Technique: Paired axial CT (left) and PSMA PET (right), 18F-PSMA tracer. slice position z = -780 mm. PET matrix 200×200, 4.1 mm in-plane voxel size.
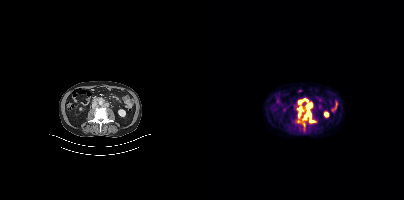
Findings: Coordinates are pixels of the whole 404×200 image, on the PET (right) panel. PSMA-avid tumor lesion bounding boxes (x0,y0,x1,y1): [302,110,315,122] [297,106,303,118] [306,103,312,108] [298,99,307,104]. Small PSMA-avid foci (2 to 4 PET voxels across) near (center x, center y): (303, 124) (298, 121).